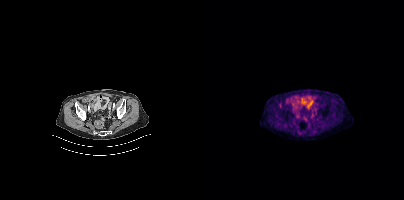
Paired axial CT (left) and PSMA PET (right), 18F-PSMA tracer. Acquired on Siemens Biograph mCT Flow 20. Slice 105 of 397. This slice has no annotated PSMA-avid lesion.